- Paired axial CT (left) and PSMA PET (right), 18F tracer
- slice position z = -414 mm
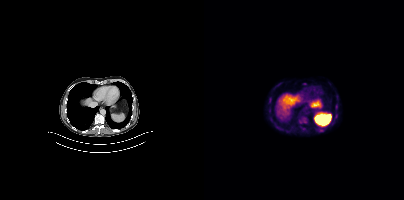
Findings: Coordinates are pixels of the whole 404×200 image, on the PET (right) panel. Small PSMA-avid foci (2 to 4 PET voxels across) near (center x, center y): (270, 99) (336, 107).